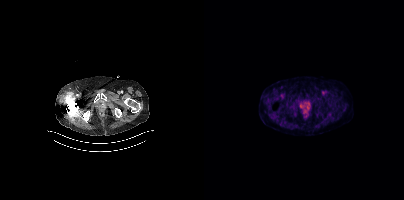
Left: CT. Right: PSMA PET, same axial level, 18F tracer. Acquired on Siemens Biograph mCT Flow 20. Negative for PSMA-avid disease on this slice.